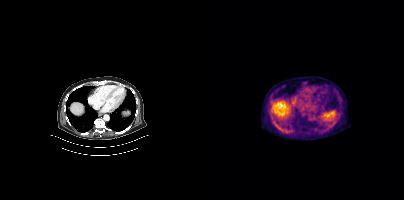
- Left: CT. Right: PSMA PET, same axial level, [18F]PSMA-1007 tracer
- slice 250 of 397
Findings: Negative for PSMA-avid disease on this slice.